modality: PSMA PET/CT | tracer: 18F | view: axial | PET matrix: 200×200
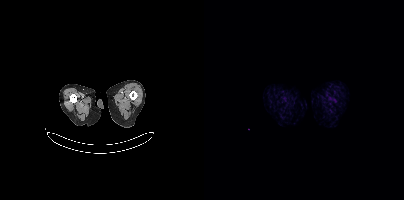
No PSMA-avid tumor lesions on this slice.